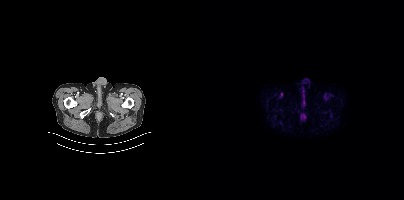
No tumor lesions annotated on this slice.